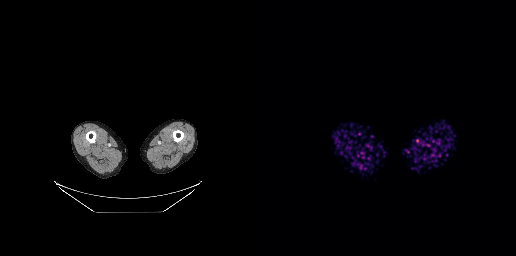
modality: PSMA PET/CT | tracer: 68Ga | view: axial | PET matrix: 256×256
No PSMA-avid tumor lesions on this slice.